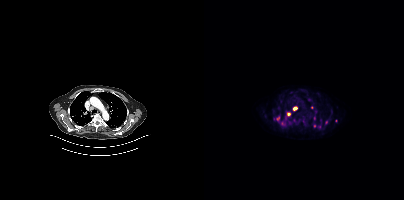
Technique: Paired axial CT (left) and PSMA PET (right), [18F]PSMA-1007 tracer. PET matrix 200×200, 4.1 mm in-plane voxel size.
Findings: Coordinates are pixels of the whole 404×200 image, on the PET (right) panel. (showing 7 of 11 foci) PSMA-avid tumor lesion bounding box (x0, y0)-(x1, y1): (293, 107)-(297, 110). Small PSMA-avid foci (2 to 4 PET voxels across) near (center x, center y): (288, 114) | (278, 118) | (326, 122) | (314, 125) | (319, 127) | (311, 107).